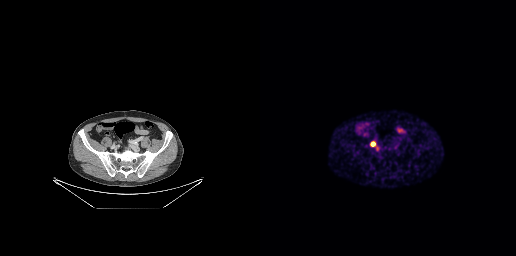
{"image_size":[516,256],"boxes_on":"pet_panel","coord_format":"x0,y0,x1,y1","lesion_bboxes":[[370,141,375,146]],"modality":"PSMA PET/CT","view":"axial","tracer":"68Ga-PSMA"}